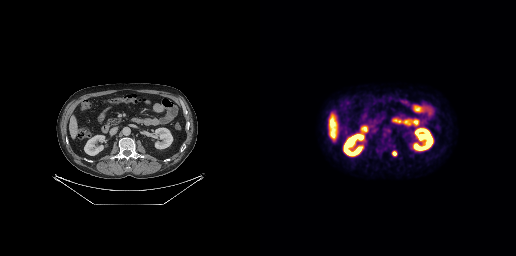
modality: PSMA PET/CT | tracer: 18F-PSMA | view: axial | PET matrix: 256×256
Coordinates are pixels of the whole 516×256 image, on the PET (right) panel. PSMA-avid tumor lesion bounding box (x1, y1, x2, y2): x1=392 y1=151 x2=396 y2=155.